Paired axial CT (left) and PSMA PET (right), 68Ga tracer. Acquired on GE Discovery 690. Slice 116 of 263. PET matrix 256×256, 2.7 mm in-plane voxel size.
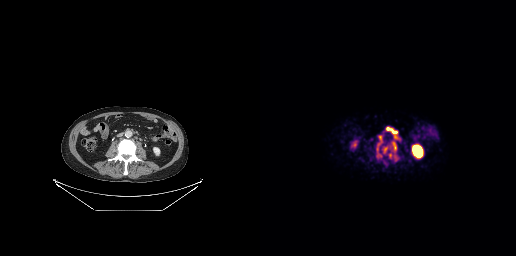
Coordinates are pixels of the whole 516×256 image, on the PET (right) panel. PSMA-avid tumor lesion bounding boxes (x0, y0)-(x1, y1): (387, 127)-(397, 138); (390, 141)-(396, 152); (378, 135)-(382, 141).